Technique: Paired axial CT (left) and PSMA PET (right), [18F]PSMA-1007 tracer. slice position z = -725 mm.
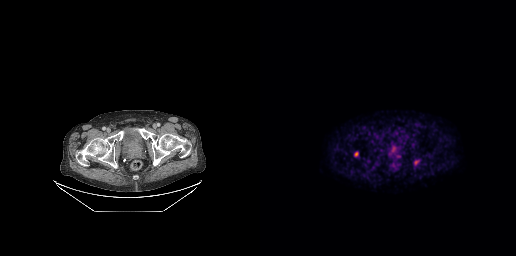
Findings: Coordinates are pixels of the whole 516×256 image, on the PET (right) panel. (showing 1 of 2 foci) PSMA-avid tumor lesion bounding box (x0,y0,x1,y1): [414,160,418,164].